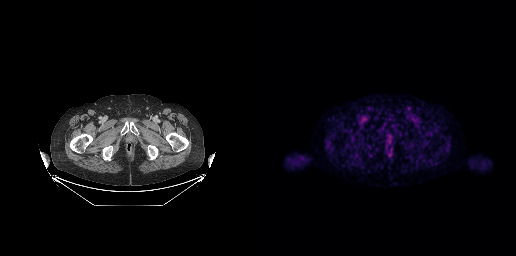
Paired axial CT (left) and PSMA PET (right), [18F]PSMA-1007 tracer. Slice 52 of 263. PET matrix 256×256, 2.7 mm in-plane voxel size. This slice has no annotated PSMA-avid lesion.